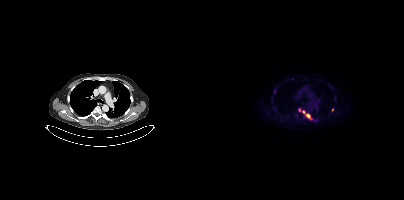
Findings: Coordinates are pixels of the whole 404×200 image, on the PET (right) panel. PSMA-avid tumor lesion bounding box (x1, y1, x2, y2): x1=298 y1=108 x2=313 y2=120. Small PSMA-avid foci (2 to 4 PET voxels across) near (center x, center y): (332, 109); (274, 91).
- Paired axial CT (left) and PSMA PET (right), 18F tracer
- slice position z = 232 mm
- PET matrix 200×200, 4.1 mm in-plane voxel size